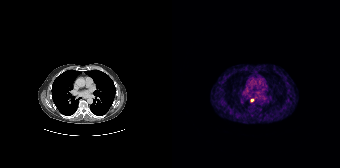
- Left: CT. Right: PSMA PET, same axial level, [68Ga]Ga-PSMA-11 tracer
- slice position z = -444 mm
- PET matrix 168×168, 4.1 mm in-plane voxel size
Findings: Coordinates are pixels of the whole 340×168 image, on the PET (right) panel. Small PSMA-avid focus (2 to 4 PET voxels across) near (center x, center y): (251, 99).